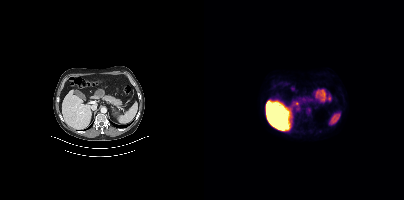
No tumor lesions annotated on this slice.